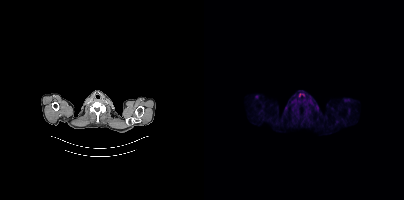
{"image_size":[404,200],"boxes_on":"pet_panel","coord_format":"x0,y0,x1,y1","psma_avid_lesions":false,"modality":"PSMA PET/CT","view":"axial","tracer":"18F"}